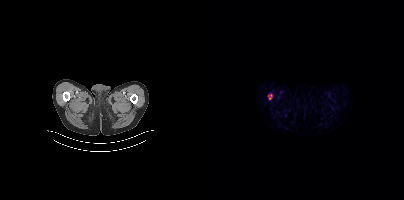
- Paired axial CT (left) and PSMA PET (right), 18F tracer
- acquired on Siemens Biograph mCT Flow 20
- slice position z = -144 mm
Findings: Coordinates are pixels of the whole 404×200 image, on the PET (right) panel. PSMA-avid tumor lesion bounding box (x1, y1, x2, y2): x1=268 y1=94 x2=272 y2=99.